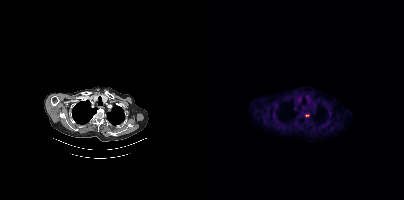
Two-panel axial: CT | PSMA PET, [18F]PSMA-1007 tracer.
Coordinates are pixels of the whole 404×200 image, on the PET (right) panel. PSMA-avid tumor lesion bounding boxes:
| # | x0 | y0 | x1 | y1 |
|---|---|---|---|---|
| 1 | 305 | 114 | 309 | 116 |